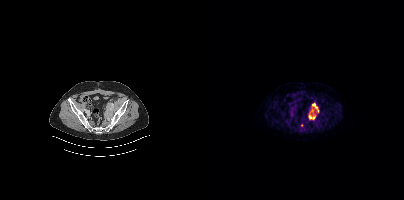
{"modality":"PSMA PET/CT","view":"axial","tracer":"18F-PSMA","image_size":[404,200],"boxes_on":"pet_panel","coord_format":"x0,y0,x1,y1","lesion_bboxes":[[308,103,319,119]]}